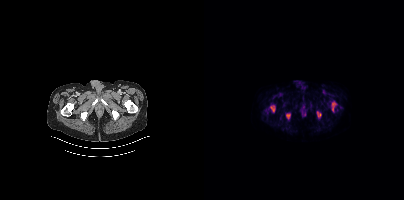
- Two-panel axial: CT | PSMA PET, [18F]PSMA-1007 tracer
Findings: Coordinates are pixels of the whole 404×200 image, on the PET (right) panel. PSMA-avid tumor lesion bounding boxes (x1, y1, x2, y2): x1=270 y1=105 x2=275 y2=112; x1=286 y1=113 x2=290 y2=119; x1=332 y1=102 x2=335 y2=111; x1=317 y1=112 x2=321 y2=116.